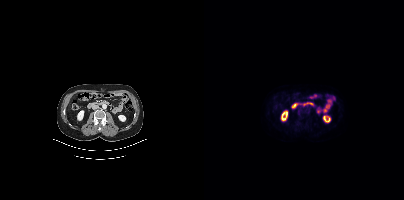
No tumor lesions annotated on this slice. Two-panel axial: CT | PSMA PET, 18F-PSMA tracer. Slice position z = -1213 mm.